Left: CT. Right: PSMA PET, same axial level, 18F tracer. Acquired on Siemens Biograph mCT Flow 20. Slice 295 of 417.
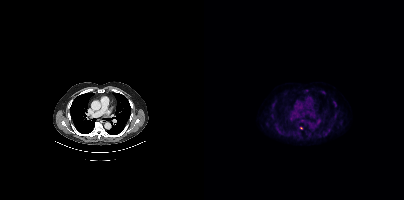
Coordinates are pixels of the whole 404×200 image, on the PET (right) panel. Small PSMA-avid focus (2 to 4 PET voxels across) near (center x, center y): (301, 127).